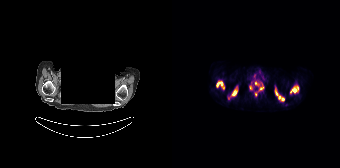
{"modality":"PSMA PET/CT","view":"axial","tracer":"18F-PSMA","image_size":[340,168],"boxes_on":"pet_panel","coord_format":"x0,y0,x1,y1","lesion_bboxes":[[290,84,299,93],[274,87,284,101],[216,81,224,89],[231,87,237,96],[259,84,263,90],[255,81,259,86],[249,85,252,89],[255,92,257,96]],"small_foci_centers":[[228,98]],"deidentification":"privacy mask over head"}